Technique: Paired axial CT (left) and PSMA PET (right), [18F]PSMA-1007 tracer. acquired on GE Discovery 690. slice position z = -98 mm. PET matrix 256×256, 2.7 mm in-plane voxel size.
Note: The face region was removed for patient privacy by blanking a rectangle over the head.
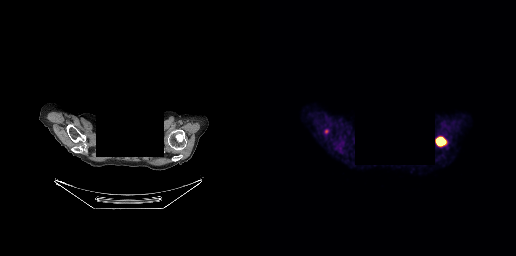
Findings: Coordinates are pixels of the whole 516×256 image, on the PET (right) panel. (showing 1 of 2 foci) PSMA-avid tumor lesion bounding box (x1, y1, x2, y2): x1=436 y1=137 x2=446 y2=146.